Two-panel axial: CT | PSMA PET, 18F-PSMA tracer. PET matrix 200×200, 4.1 mm in-plane voxel size.
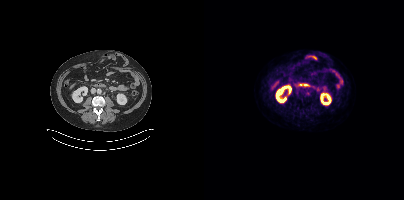
Coordinates are pixels of the whole 404×200 image, on the PET (right) panel. PSMA-avid tumor lesion bounding box (x1, y1, x2, y2): x1=305 y1=91 x2=309 y2=95.